modality: PSMA PET/CT | tracer: [18F]PSMA-1007 | view: axial | PET matrix: 200×200
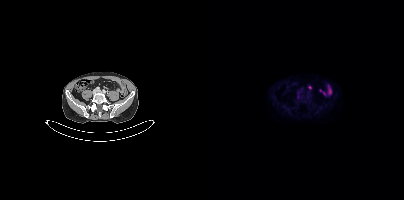
Negative for PSMA-avid disease on this slice.